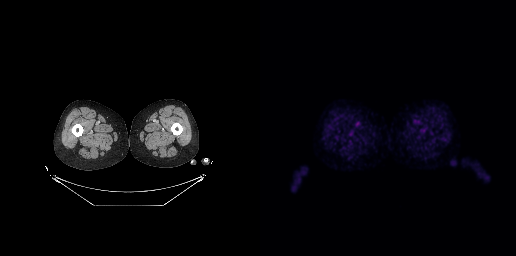
{"modality":"PSMA PET/CT","view":"axial","tracer":"18F","image_size":[516,256],"boxes_on":"pet_panel","coord_format":"x0,y0,x1,y1","psma_avid_lesions":false}